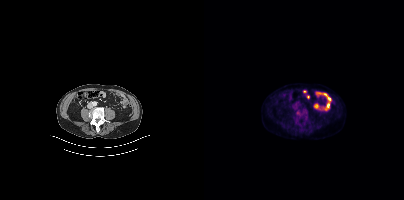
Coordinates are pixels of the whole 404×200 image, on the PET (right) panel. Small PSMA-avid focus (2 to 4 PET voxels across) near (center x, center y): (297, 113). Left: CT. Right: PSMA PET, same axial level, 18F-PSMA tracer. Slice position z = 140 mm.